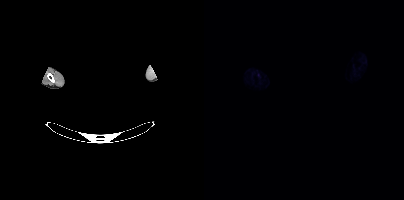
Negative for PSMA-avid disease on this slice. An anonymization step blacked out a rectangle over the head in this scan. Two-panel axial: CT | PSMA PET, 18F tracer.